Technique: Left: CT. Right: PSMA PET, same axial level, 18F tracer. slice 82 of 395.
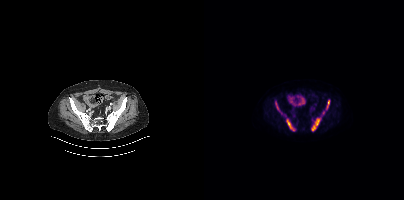
Findings: Coordinates are pixels of the whole 404×200 image, on the PET (right) panel. (showing 5 of 6 foci) PSMA-avid tumor lesion bounding boxes (x0,y0,x1,y1): [311,118,320,131], [286,119,295,131], [326,100,329,109], [275,102,279,111]. Small PSMA-avid focus (2 to 4 PET voxels across) near (center x, center y): (323, 112).